Technique: Left: CT. Right: PSMA PET, same axial level, [18F]PSMA-1007 tracer. PET matrix 200×200, 4.1 mm in-plane voxel size.
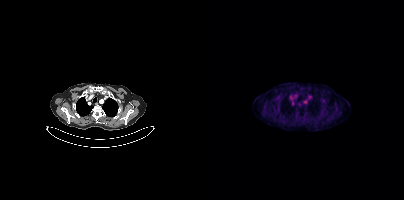
Findings: This slice has no annotated PSMA-avid lesion.